modality: PSMA PET/CT | tracer: 18F-PSMA | view: axial
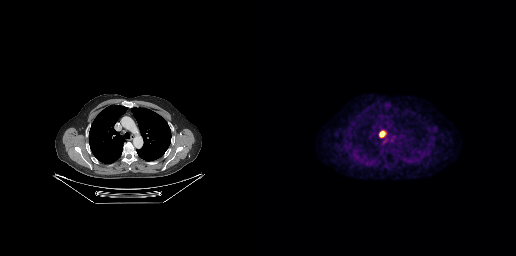
Coordinates are pixels of the whole 516×256 image, on the PET (right) panel. PSMA-avid tumor lesion bounding box (x0,y0,x1,y1): [379,131,385,137].